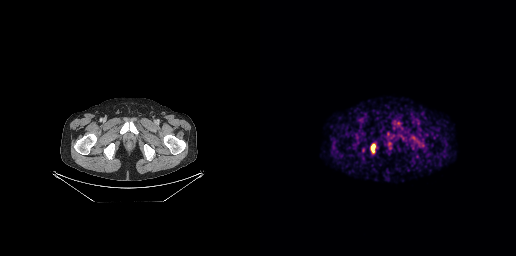
{"image_size":[516,256],"boxes_on":"pet_panel","coord_format":"x0,y0,x1,y1","lesion_bboxes":[[371,144,375,152]],"modality":"PSMA PET/CT","view":"axial","tracer":"68Ga"}